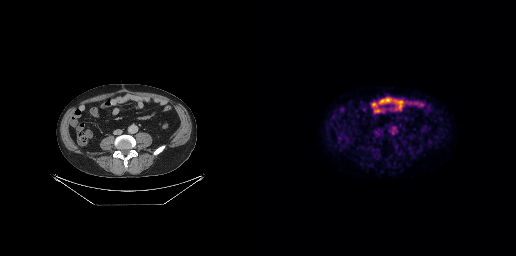
This slice has no annotated PSMA-avid lesion.